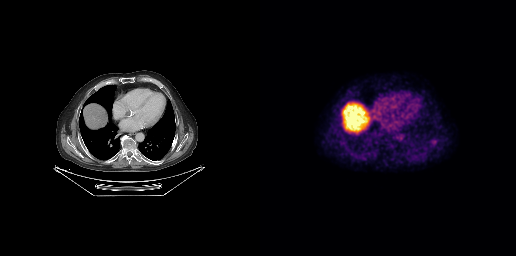
Negative for PSMA-avid disease on this slice.